Two-panel axial: CT | PSMA PET, [18F]PSMA-1007 tracer. Acquired on Siemens Biograph 64-4R TruePoint. Slice 114 of 195.
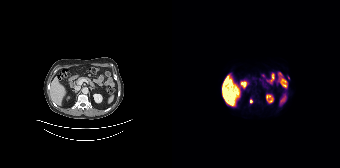
Coordinates are pixels of the whole 340×168 image, on the PET (right) panel. PSMA-avid tumor lesion bounding box (x0, y0)-(x1, y1): (250, 99)-(252, 103). Small PSMA-avid focus (2 to 4 PET voxels across) near (center x, center y): (288, 77).